Two-panel axial: CT | PSMA PET, [18F]PSMA-1007 tracer. PET matrix 200×200, 4.1 mm in-plane voxel size.
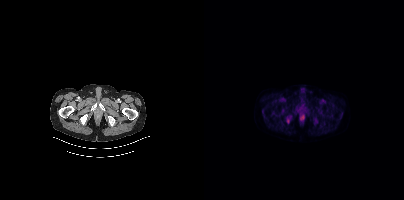
This slice has no annotated PSMA-avid lesion.